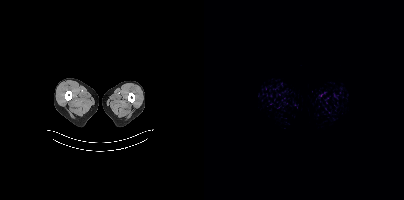
No PSMA-avid tumor lesions on this slice.